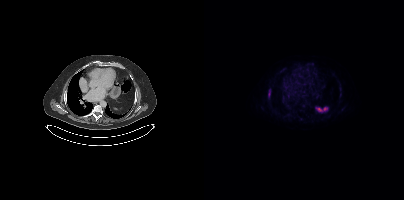
modality: PSMA PET/CT | tracer: [18F]PSMA-1007 | view: axial
Coordinates are pixels of the whole 404×200 image, on the PET (right) panel. PSMA-avid tumor lesion bounding box (x0,y0,x1,y1): [268,89,270,97].